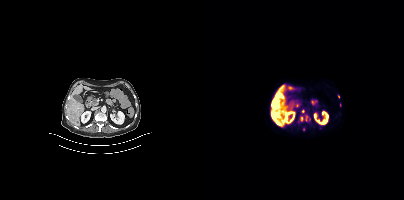
Findings: Coordinates are pixels of the whole 404×200 image, on the PET (right) panel. (showing 3 of 4 foci) PSMA-avid tumor lesion bounding boxes (x0, y0)-(x1, y1): (272, 99)-(278, 106); (280, 94)-(283, 98). Small PSMA-avid focus (2 to 4 PET voxels across) near (center x, center y): (338, 96).
- Two-panel axial: CT | PSMA PET, 18F-PSMA tracer
- slice position z = -614 mm
- PET matrix 200×200, 4.1 mm in-plane voxel size